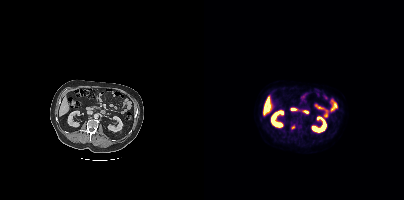
Two-panel axial: CT | PSMA PET, 18F tracer. Acquired on Siemens Biograph mCT Flow 20. Coordinates are pixels of the whole 404×200 image, on the PET (right) panel. Small PSMA-avid focus (2 to 4 PET voxels across) near (center x, center y): (292, 127).